Two-panel axial: CT | PSMA PET, [18F]PSMA-1007 tracer.
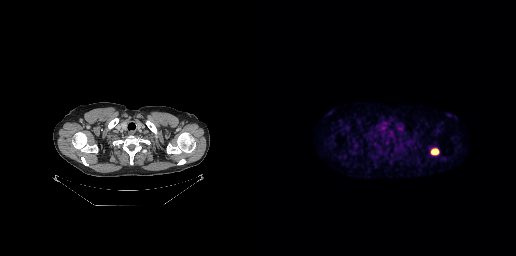
Coordinates are pixels of the whole 516×256 image, on the PET (right) panel. PSMA-avid tumor lesion bounding boxes:
| # | x0 | y0 | x1 | y1 |
|---|---|---|---|---|
| 1 | 431 | 148 | 438 | 154 |